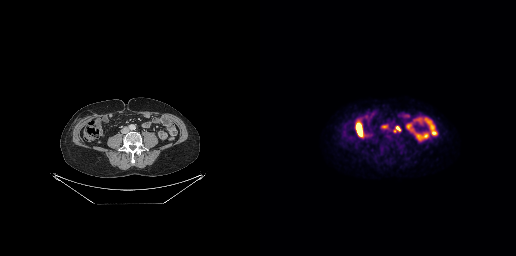
Left: CT. Right: PSMA PET, same axial level, 18F-PSMA tracer. Acquired on GE Discovery 690.
Coordinates are pixels of the whole 516×256 image, on the PET (right) panel. PSMA-avid tumor lesion bounding boxes (partial; 1 more focus not listed):
| # | x0 | y0 | x1 | y1 |
|---|---|---|---|---|
| 1 | 396 | 126 | 400 | 130 |
| 2 | 382 | 126 | 386 | 127 |